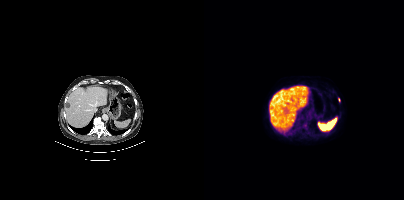
Findings: Coordinates are pixels of the whole 404×200 image, on the PET (right) panel. Small PSMA-avid focus (2 to 4 PET voxels across) near (center x, center y): (338, 99).
- Paired axial CT (left) and PSMA PET (right), 18F-PSMA tracer
- acquired on Siemens Biograph mCT Flow 20
- slice position z = -1217 mm
- PET matrix 200×200, 4.1 mm in-plane voxel size